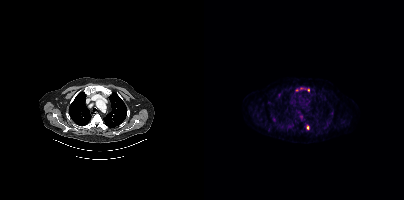
Two-panel axial: CT | PSMA PET, [18F]PSMA-1007 tracer. PET matrix 200×200, 4.1 mm in-plane voxel size.
Coordinates are pixels of the whole 404×200 image, on the PET (right) panel. PSMA-avid tumor lesion bounding boxes (partial; 1 more focus not listed):
| # | x0 | y0 | x1 | y1 |
|---|---|---|---|---|
| 1 | 306 | 125 | 308 | 129 |
Small PSMA-avid foci (2 to 4 PET voxels across) near (center x, center y): (308, 90); (296, 89).